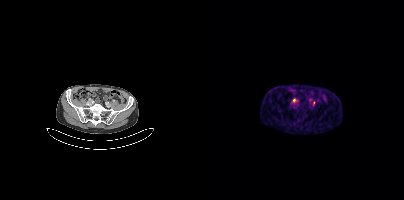
Technique: Two-panel axial: CT | PSMA PET, [68Ga]Ga-PSMA-11 tracer. acquired on Siemens Biograph mCT Flow 20. slice position z = -793 mm. PET matrix 200×200, 4.1 mm in-plane voxel size.
Findings: Coordinates are pixels of the whole 404×200 image, on the PET (right) panel. Small PSMA-avid foci (2 to 4 PET voxels across) near (center x, center y): (294, 100) / (313, 102).